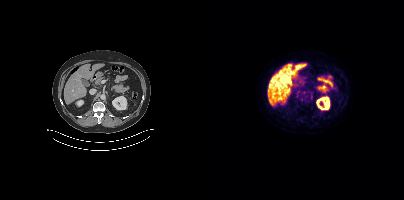
- Two-panel axial: CT | PSMA PET, 18F-PSMA tracer
- slice position z = -439 mm
- PET matrix 200×200, 4.1 mm in-plane voxel size
Findings: Coordinates are pixels of the whole 404×200 image, on the PET (right) panel. PSMA-avid tumor lesion bounding box (x0, y0)-(x1, y1): (309, 95)-(312, 99). Small PSMA-avid focus (2 to 4 PET voxels across) near (center x, center y): (301, 101).